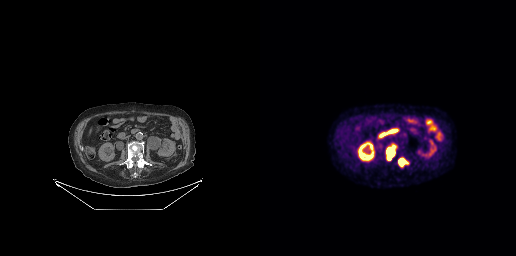
Left: CT. Right: PSMA PET, same axial level, 18F-PSMA tracer. Slice position z = -435 mm. PET matrix 256×256, 2.7 mm in-plane voxel size. Coordinates are pixels of the whole 516×256 image, on the PET (right) panel. PSMA-avid tumor lesion bounding boxes (x1, y1, x2, y2): x1=386 y1=144 x2=396 y2=161 / x1=398 y1=157 x2=408 y2=167.